Technique: Left: CT. Right: PSMA PET, same axial level, 18F tracer. slice position z = -50 mm. PET matrix 200×200, 4.1 mm in-plane voxel size.
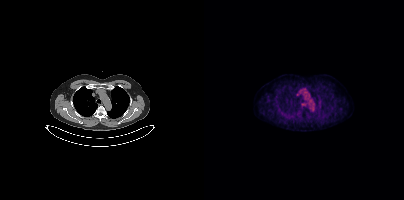
Findings: This slice has no annotated PSMA-avid lesion.